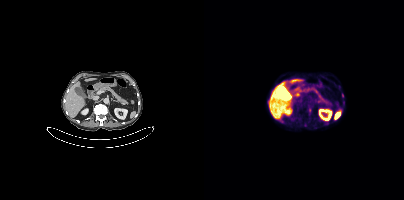
Coordinates are pixels of the whole 404×200 image, on the PET (right) panel. Small PSMA-avid focus (2 to 4 PET voxels across) near (center x, center y): (342, 95).
modality: PSMA PET/CT | tracer: 18F | view: axial